modality: PSMA PET/CT | tracer: [18F]PSMA-1007 | view: axial | PET matrix: 200×200
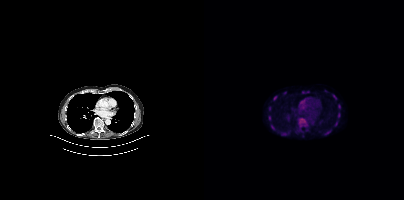
Coordinates are pixels of the whole 404×200 image, on the PET (right) panel. (showing 7 of 8 foci) PSMA-avid tumor lesion bounding boxes (x1, y1, x2, y2): x1=338 y1=113 x2=340 y2=117 | x1=333 y1=95 x2=336 y2=99 | x1=273 y1=96 x2=276 y2=100 | x1=338 y1=104 x2=340 y2=108. Small PSMA-avid foci (2 to 4 PET voxels across) near (center x, center y): (269, 108) | (269, 117) | (272, 126).